modality: PSMA PET/CT | tracer: 18F | view: axial | PET matrix: 200×200
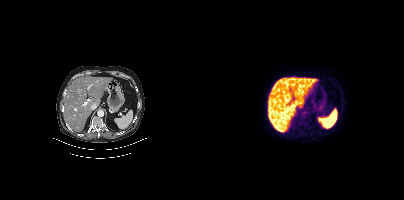
No PSMA-avid tumor lesions on this slice.